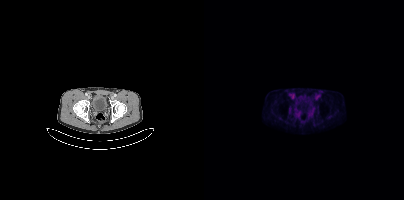
No tumor lesions annotated on this slice.